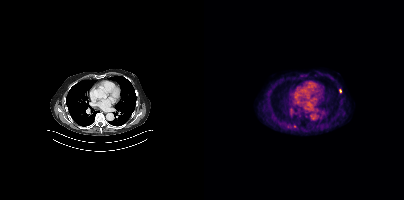
Technique: Two-panel axial: CT | PSMA PET, 18F tracer. acquired on Siemens Biograph mCT Flow 20. PET matrix 200×200, 4.1 mm in-plane voxel size.
Findings: Coordinates are pixels of the whole 404×200 image, on the PET (right) panel. Small PSMA-avid foci (2 to 4 PET voxels across) near (center x, center y): (340, 90) | (294, 126).